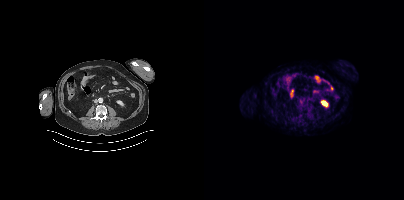
Two-panel axial: CT | PSMA PET, [68Ga]Ga-PSMA-11 tracer. Slice position z = -1286 mm. No PSMA-avid tumor lesions on this slice.